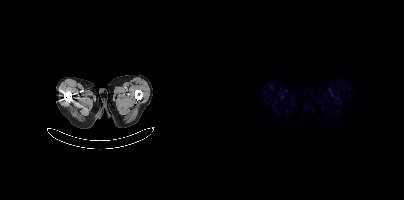
No tumor lesions annotated on this slice.